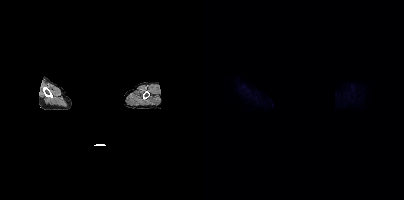
{"modality":"PSMA PET/CT","view":"axial","tracer":"[18F]PSMA-1007","image_size":[404,200],"boxes_on":"pet_panel","coord_format":"x0,y0,x1,y1","psma_avid_lesions":false,"deidentification":"rectangular block over head set to black"}